Paired axial CT (left) and PSMA PET (right), 18F-PSMA tracer. Acquired on Siemens Biograph mCT Flow 20. Slice 218 of 454.
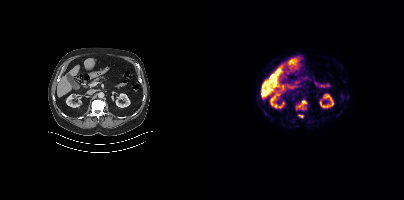
Coordinates are pixels of the whole 404×200 image, on the PET (right) panel. PSMA-avid tumor lesion bounding boxes (x0, y0)-(x1, y1): (297, 100)-(307, 109) | (298, 114)-(303, 117).